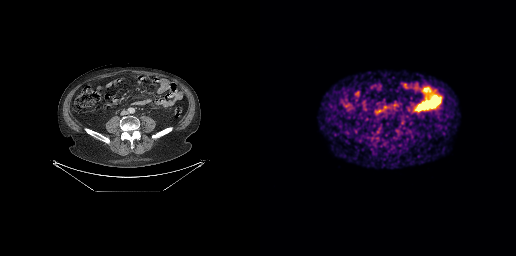
No tumor lesions annotated on this slice. Left: CT. Right: PSMA PET, same axial level, 68Ga tracer. Acquired on GE Discovery 690. Slice 98 of 263.